Technique: Two-panel axial: CT | PSMA PET, [68Ga]Ga-PSMA-11 tracer. slice 116 of 165.
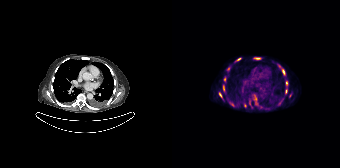
Findings: Coordinates are pixels of the whole 340×168 image, on the PET (right) panel. (showing 12 of 15 foci) PSMA-avid tumor lesion bounding boxes (x0,y0,x1,y1): [278,65,285,74], [219,92,222,97], [285,89,287,93], [254,95,256,100], [223,85,224,90], [256,58,260,59]. Small PSMA-avid foci (2 to 4 PET voxels across) near (center x, center y): (245, 105), (238, 59), (232, 104), (228, 69), (224, 79), (286, 84).